modality: PSMA PET/CT | tracer: [18F]PSMA-1007 | view: axial | PET matrix: 200×200
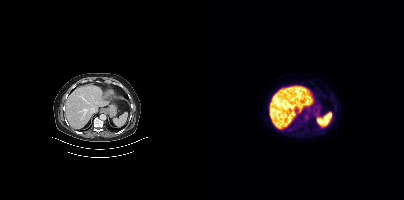
No PSMA-avid tumor lesions on this slice.